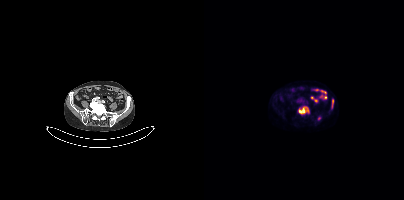
Coordinates are pixels of the whole 404×200 image, on the PET (right) panel. PSMA-avid tumor lesion bounding boxes:
| # | x0 | y0 | x1 | y1 |
|---|---|---|---|---|
| 1 | 299 | 107 | 308 | 114 |
| 2 | 332 | 100 | 333 | 107 |
Small PSMA-avid focus (2 to 4 PET voxels across) near (center x, center y): (319, 118).
Paired axial CT (left) and PSMA PET (right), 18F-PSMA tracer. Slice 120 of 391.